Left: CT. Right: PSMA PET, same axial level, 18F-PSMA tracer. PET matrix 200×200, 4.1 mm in-plane voxel size.
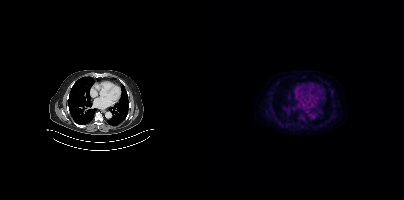
No PSMA-avid tumor lesions on this slice.